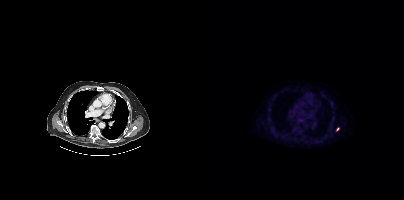
Paired axial CT (left) and PSMA PET (right), 18F-PSMA tracer. Slice 323 of 435. PET matrix 200×200, 4.1 mm in-plane voxel size. Coordinates are pixels of the whole 404×200 image, on the PET (right) panel. Small PSMA-avid focus (2 to 4 PET voxels across) near (center x, center y): (337, 129).